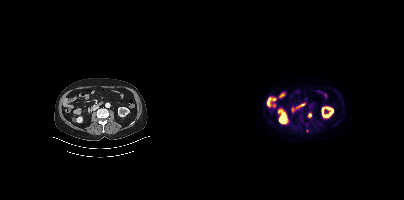
Left: CT. Right: PSMA PET, same axial level, 18F-PSMA tracer. Acquired on Siemens Biograph mCT Flow 20. PET matrix 200×200, 4.1 mm in-plane voxel size. Coordinates are pixels of the whole 404×200 image, on the PET (right) panel. (showing 1 of 2 foci) Small PSMA-avid focus (2 to 4 PET voxels across) near (center x, center y): (310, 114).